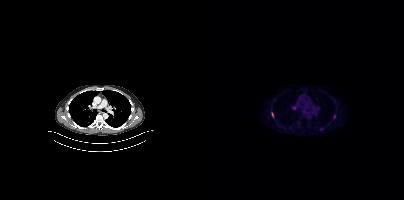
Coordinates are pixels of the whole 404×200 image, on the PET (right) panel. PSMA-avid tumor lesion bounding box (x1, y1, x2, y2): x1=271 y1=112 x2=273 y2=117. Small PSMA-avid focus (2 to 4 PET voxels across) near (center x, center y): (334, 116).